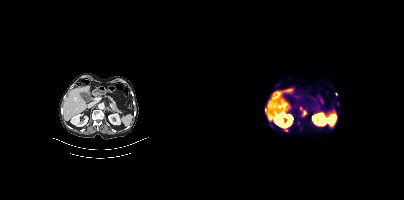
Technique: Left: CT. Right: PSMA PET, same axial level, [68Ga]Ga-PSMA-11 tracer. acquired on Siemens Biograph mCT Flow 20. slice 193 of 409.
Findings: Coordinates are pixels of the whole 404×200 image, on the PET (right) panel. (showing 6 of 8 foci) PSMA-avid tumor lesion bounding boxes (x0, y0)-(x1, y1): (300, 107)-(306, 115) | (265, 107)-(266, 111). Small PSMA-avid foci (2 to 4 PET voxels across) near (center x, center y): (298, 122) | (287, 130) | (271, 126) | (333, 126).